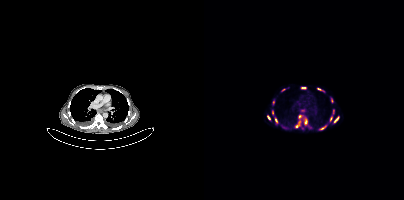
Coordinates are pixels of the whole 404×200 image, on the PET (right) panel. (showing 15 of 16 foci) PSMA-avid tumor lesion bounding boxes (x1, y1, x2, y2): x1=295 y1=121 x2=300 y2=127 / x1=304 y1=119 x2=307 y2=124 / x1=317 y1=88 x2=324 y2=91 / x1=334 y1=117 x2=338 y2=122 / x1=321 y1=125 x2=326 y2=129. Small PSMA-avid foci (2 to 4 PET voxels across) near (center x, center y): (268, 117) / (303, 87) / (332, 100) / (283, 90) / (273, 102) / (276, 120) / (309, 127) / (299, 116) / (330, 118) / (272, 113). Paired axial CT (left) and PSMA PET (right), [68Ga]Ga-PSMA-11 tracer.